Technique: Two-panel axial: CT | PSMA PET, 18F-PSMA tracer. acquired on Siemens Biograph mCT Flow 20.
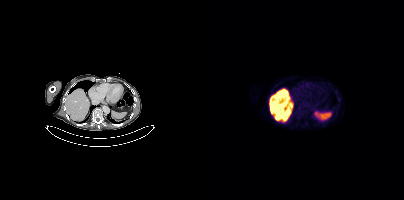
Findings: Only PSMA-avid lesion pieces thinner than 2 PET voxels on this slice (not listed).